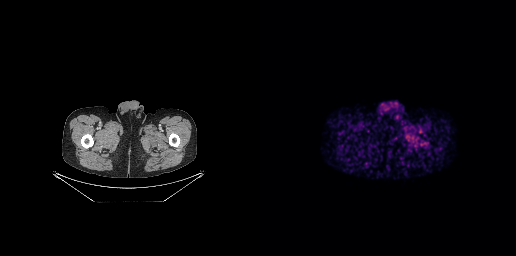
Technique: Left: CT. Right: PSMA PET, same axial level, 68Ga tracer. slice position z = -923 mm. PET matrix 256×256, 2.7 mm in-plane voxel size.
Findings: No tumor lesions annotated on this slice.